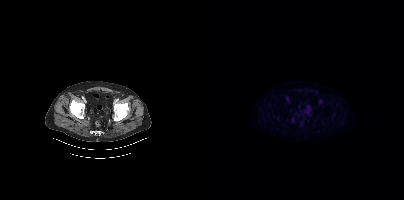
No tumor lesions annotated on this slice. Left: CT. Right: PSMA PET, same axial level, [18F]PSMA-1007 tracer. PET matrix 200×200, 4.1 mm in-plane voxel size.